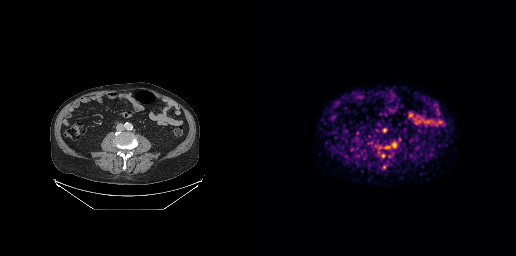
Coordinates are pixels of the whole 516×256 image, on the PET (right) panel. PSMA-avid tumor lesion bounding box (x0,y0,x1,y1): [393,143,396,147]. Small PSMA-avid foci (2 to 4 PET voxels across) near (center x, center y): (384, 130), (387, 147), (384, 167), (383, 154).